Left: CT. Right: PSMA PET, same axial level, [68Ga]Ga-PSMA-11 tracer.
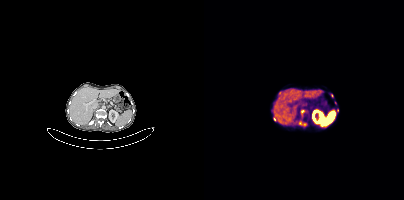
Coordinates are pixels of the whole 404×200 image, on the PET (right) panel. PSMA-avid tumor lesion bounding boxes (partial; 1 more focus not listed):
| # | x0 | y0 | x1 | y1 |
|---|---|---|---|---|
| 1 | 299 | 121 | 306 | 126 |
| 2 | 279 | 91 | 281 | 95 |
Small PSMA-avid foci (2 to 4 PET voxels across) near (center x, center y): (302, 111); (337, 110); (331, 95); (274, 119).